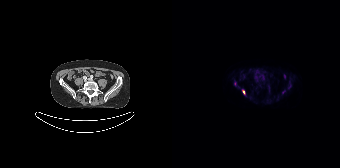
Coordinates are pixels of the whole 340×168 image, on the PET (right) panel. Small PSMA-avid focus (2 to 4 PET voxels across) near (center x, center y): (243, 91).